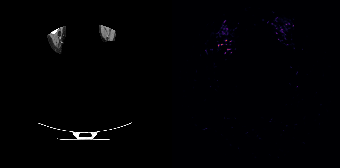
Findings: This slice has no annotated PSMA-avid lesion.
Technique: Two-panel axial: CT | PSMA PET, 68Ga tracer.
Note: A rectangular block over the head has been blanked out for de-identification.